Left: CT. Right: PSMA PET, same axial level, 18F tracer. Slice position z = -1578 mm.
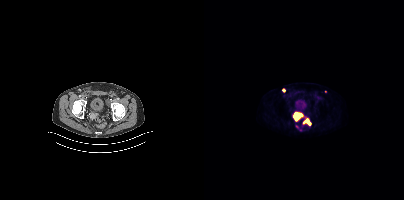
Coordinates are pixels of the whole 404×200 image, on the PET (right) panel. PSMA-avid tumor lesion bounding boxes (partial; 1 more focus not listed):
| # | x0 | y0 | x1 | y1 |
|---|---|---|---|---|
| 1 | 293 | 111 | 303 | 121 |
| 2 | 303 | 118 | 311 | 125 |
| 3 | 282 | 88 | 285 | 92 |